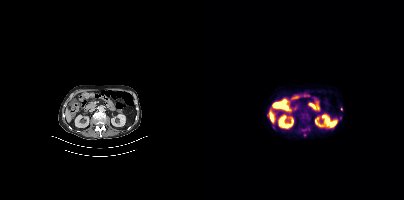
Technique: Two-panel axial: CT | PSMA PET, 18F tracer. acquired on Siemens Biograph mCT Flow 20. PET matrix 200×200, 4.1 mm in-plane voxel size.
Findings: Coordinates are pixels of the whole 404×200 image, on the PET (right) panel. Small PSMA-avid foci (2 to 4 PET voxels across) near (center x, center y): (341, 109) / (340, 118).